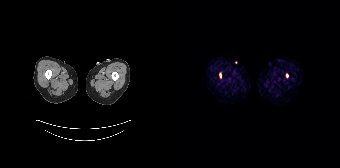
Two-panel axial: CT | PSMA PET, 68Ga-PSMA tracer. Acquired on Siemens Biograph 64-4R TruePoint. Coordinates are pixels of the whole 340×168 image, on the PET (right) panel. Small PSMA-avid foci (2 to 4 PET voxels across) near (center x, center y): (287, 75); (220, 74).